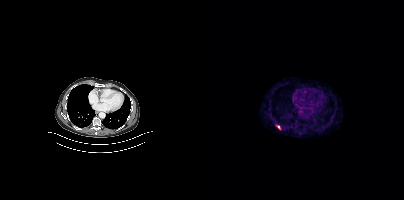
Paired axial CT (left) and PSMA PET (right), 68Ga tracer. PET matrix 200×200, 4.1 mm in-plane voxel size. Coordinates are pixels of the whole 404×200 image, on the PET (right) panel. Small PSMA-avid focus (2 to 4 PET voxels across) near (center x, center y): (278, 127).